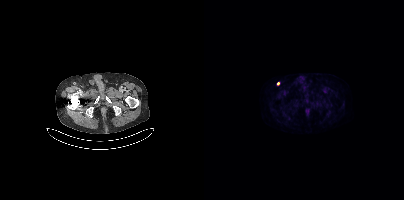
- Two-panel axial: CT | PSMA PET, [18F]PSMA-1007 tracer
- slice position z = -126 mm
Findings: Coordinates are pixels of the whole 404×200 image, on the PET (right) panel. Small PSMA-avid focus (2 to 4 PET voxels across) near (center x, center y): (278, 83).